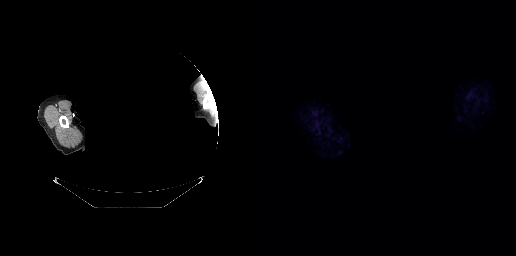
An anonymization step blacked out a rectangle over the head in this scan. Paired axial CT (left) and PSMA PET (right), 68Ga-PSMA tracer. Slice position z = -252 mm. PET matrix 256×256, 2.7 mm in-plane voxel size. No tumor lesions annotated on this slice.